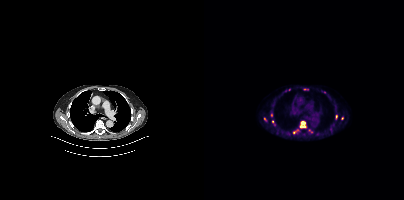
Coordinates are pixels of the whole 404×200 image, on the PET (right) panel. (showing 7 of 10 foci) PSMA-avid tumor lesion bounding boxes (x1, y1, x2, y2): x1=301 y1=121 x2=305 y2=124 | x1=300 y1=125 x2=305 y2=127. Small PSMA-avid foci (2 to 4 PET voxels across) near (center x, center y): (336, 116) | (271, 115) | (265, 119) | (342, 118) | (272, 121).